- Two-panel axial: CT | PSMA PET, 18F tracer
- acquired on Siemens Biograph mCT Flow 20
- slice 265 of 411
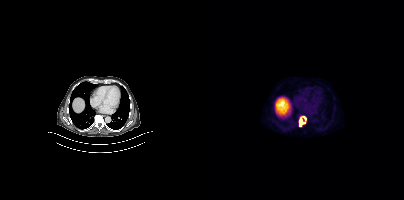
Findings: Coordinates are pixels of the whole 404×200 image, on the PET (right) panel. PSMA-avid tumor lesion bounding box (x0,y0,x1,y1): [298,116,306,126].